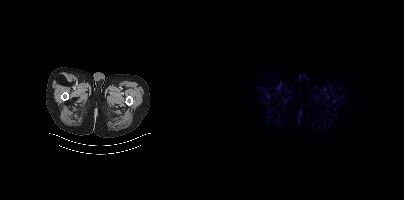
modality: PSMA PET/CT | tracer: 18F | view: axial
No PSMA-avid tumor lesions on this slice.